Technique: Left: CT. Right: PSMA PET, same axial level, 18F-PSMA tracer. acquired on Siemens Biograph mCT Flow 20. slice 206 of 438. PET matrix 200×200, 4.1 mm in-plane voxel size.
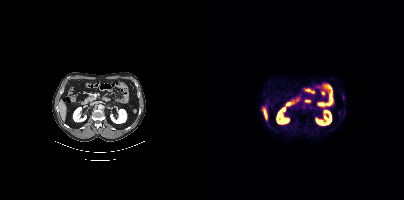
Findings: This slice has no annotated PSMA-avid lesion.